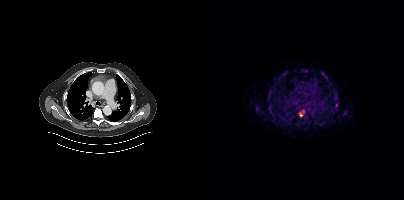
Two-panel axial: CT | PSMA PET, 18F tracer. Slice position z = -336 mm.
Coordinates are pixels of the whole 404×200 image, on the PET (right) panel. PSMA-avid tumor lesion bounding boxes:
| # | x0 | y0 | x1 | y1 |
|---|---|---|---|---|
| 1 | 299 | 110 | 305 | 118 |
| 2 | 322 | 72 | 327 | 79 |
| 3 | 267 | 94 | 271 | 99 |
| 4 | 334 | 97 | 338 | 101 |
| 5 | 270 | 110 | 274 | 114 |
| 6 | 281 | 72 | 285 | 76 |
| 7 | 302 | 69 | 307 | 72 |
| 8 | 328 | 117 | 329 | 121 |
| 9 | 331 | 117 | 332 | 121 |
Small PSMA-avid foci (2 to 4 PET voxels across) near (center x, center y): (336, 105); (257, 107); (334, 110).